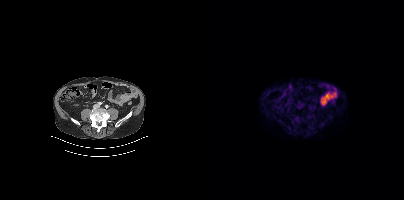
No tumor lesions annotated on this slice.